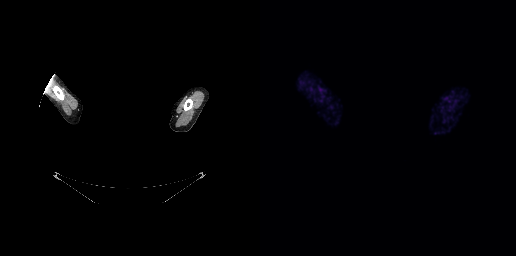
deidentification: privacy mask over head | modality: PSMA PET/CT | tracer: 68Ga-PSMA | view: axial
No tumor lesions annotated on this slice.